modality: PSMA PET/CT | tracer: 18F-PSMA | view: axial | PET matrix: 200×200 | deidentification: head region blacked out before release
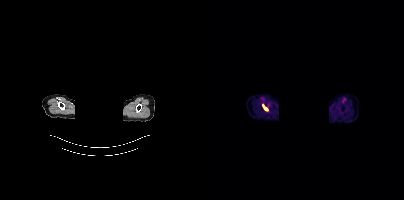
Coordinates are pixels of the whole 404×200 image, on the PET (right) panel. PSMA-avid tumor lesion bounding box (x0, y0)-(x1, y1): (263, 105)-(267, 109).